modality: PSMA PET/CT | tracer: 18F | view: axial
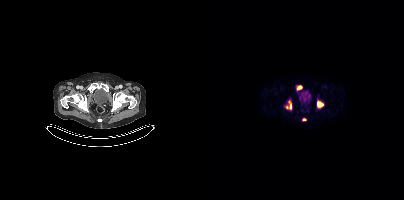
Coordinates are pixels of the whole 404×200 image, on the PET (right) panel. PSMA-avid tumor lesion bounding boxes (x1, y1, x2, y2): x1=317 y1=101 x2=323 y2=107; x1=286 y1=101 x2=291 y2=109; x1=297 y1=85 x2=302 y2=89. Small PSMA-avid focus (2 to 4 PET voxels across) near (center x, center y): (304, 119).